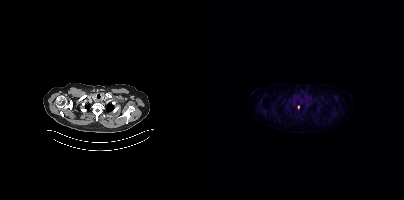
Coordinates are pixels of the whole 404×200 image, on the PET (right) panel. Small PSMA-avid focus (2 to 4 PET voxels across) near (center x, center y): (298, 107).